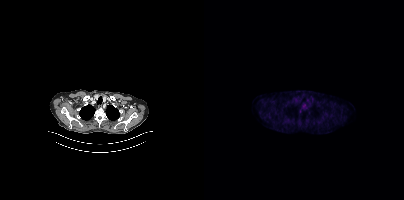
{"modality":"PSMA PET/CT","view":"axial","tracer":"18F","image_size":[404,200],"boxes_on":"pet_panel","coord_format":"x0,y0,x1,y1","lesion_bboxes":[],"small_foci_centers":[[300,111]]}